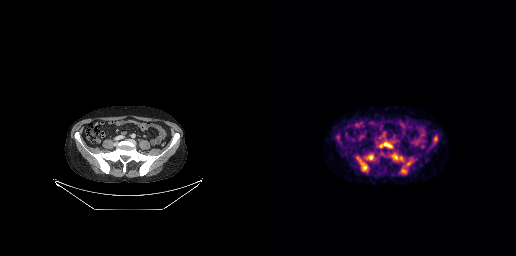
Two-panel axial: CT | PSMA PET, 18F-PSMA tracer. Coordinates are pixels of the whole 516×256 image, on the PET (right) panel. (showing 5 of 6 foci) PSMA-avid tumor lesion bounding boxes (x1, y1, x2, y2): x1=357 y1=157 x2=367 y2=170; x1=401 y1=160 x2=412 y2=173; x1=393 y1=154 x2=404 y2=161; x1=366 y1=153 x2=374 y2=160; x1=384 y1=143 x2=391 y2=147.